Technique: Two-panel axial: CT | PSMA PET, 68Ga tracer. slice 101 of 195.
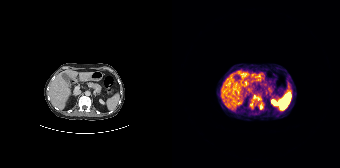
Findings: Coordinates are pixels of the whole 340×168 image, on the PET (right) panel. (showing 3 of 4 foci) PSMA-avid tumor lesion bounding boxes (x1, y1, x2, y2): x1=253 y1=95 x2=261 y2=100; x1=260 y1=103 x2=262 y2=109. Small PSMA-avid focus (2 to 4 PET voxels across) near (center x, center y): (251, 104).